Left: CT. Right: PSMA PET, same axial level, 18F-PSMA tracer. Slice position z = -1285 mm. PET matrix 200×200, 4.1 mm in-plane voxel size.
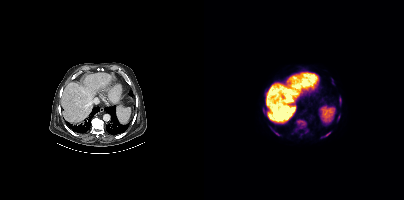
Coordinates are pixels of the whole 404×200 image, on the PET (right) panel. PSMA-avid tumor lesion bounding boxes (partial; 3 more foci not listed):
| # | x0 | y0 | x1 | y1 |
|---|---|---|---|---|
| 1 | 296 | 119 | 306 | 130 |
| 2 | 324 | 132 | 330 | 136 |
| 3 | 339 | 97 | 341 | 104 |
| 4 | 273 | 130 | 279 | 135 |
| 5 | 338 | 115 | 339 | 119 |
Small PSMA-avid focus (2 to 4 PET voxels across) near (center x, center y): (306, 131).